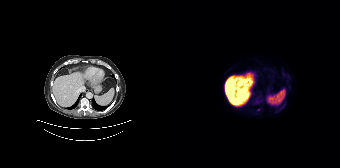
{"image_size":[340,168],"boxes_on":"pet_panel","coord_format":"x0,y0,x1,y1","lesion_bboxes":[],"small_foci_centers":[[258,109]],"modality":"PSMA PET/CT","view":"axial","tracer":"18F"}